Two-panel axial: CT | PSMA PET, 68Ga tracer. Slice position z = -1172 mm. PET matrix 200×200, 4.1 mm in-plane voxel size.
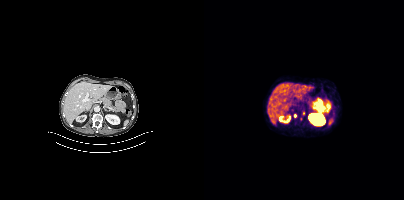
Coordinates are pixels of the whole 404×200 image, on the PET (right) panel. Small PSMA-avid foci (2 to 4 PET voxels across) near (center x, center y): (295, 115); (303, 112).